Technique: Left: CT. Right: PSMA PET, same axial level, 18F-PSMA tracer. slice position z = -1502 mm.
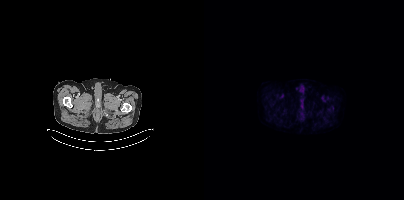
Findings: No PSMA-avid tumor lesions on this slice.